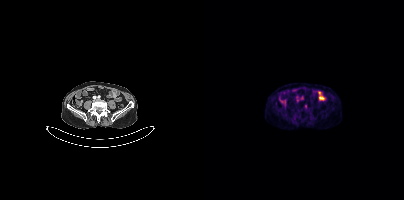
{"modality":"PSMA PET/CT","view":"axial","tracer":"18F","image_size":[404,200],"boxes_on":"pet_panel","coord_format":"x0,y0,x1,y1","lesion_bboxes":[],"small_foci_centers":[[305,106]]}